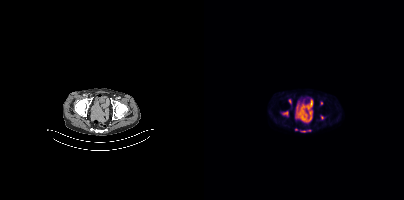
Findings: Coordinates are pixels of the whole 404×200 image, on the PET (right) panel. (showing 4 of 7 foci) PSMA-avid tumor lesion bounding box (x1, y1, x2, y2): x1=283 y1=111 x2=288 y2=115. Small PSMA-avid foci (2 to 4 PET voxels across) near (center x, center y): (290, 101) / (321, 103) / (295, 129).
- Paired axial CT (left) and PSMA PET (right), 18F tracer